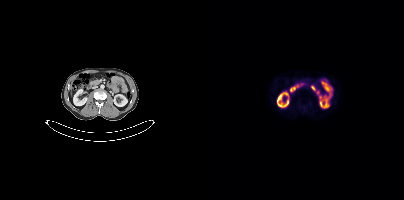
- Two-panel axial: CT | PSMA PET, [18F]PSMA-1007 tracer
Findings: No tumor lesions annotated on this slice.